Paired axial CT (left) and PSMA PET (right), [18F]PSMA-1007 tracer. PET matrix 200×200, 4.1 mm in-plane voxel size.
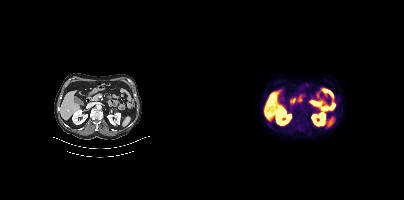
Negative for PSMA-avid disease on this slice.